- Paired axial CT (left) and PSMA PET (right), 18F-PSMA tracer
- slice position z = -622 mm
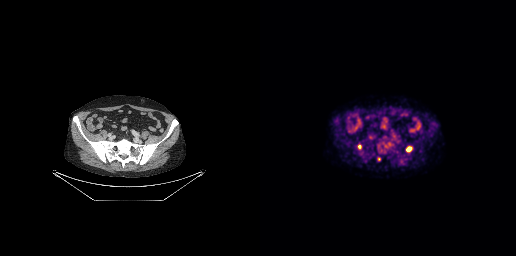
Findings: Coordinates are pixels of the whole 516×256 image, on the PET (right) panel. PSMA-avid tumor lesion bounding box (x0,y0,x1,y1): [406,146,412,151]. Small PSMA-avid foci (2 to 4 PET voxels across) near (center x, center y): (359, 146); (379, 158).